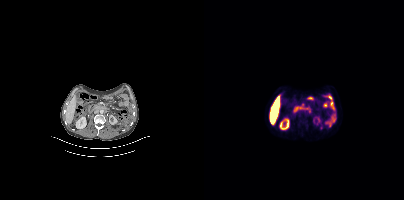
- Left: CT. Right: PSMA PET, same axial level, [18F]PSMA-1007 tracer
- slice 195 of 435
- PET matrix 200×200, 4.1 mm in-plane voxel size
Findings: Coordinates are pixels of the whole 404×200 image, on the PET (right) panel. PSMA-avid tumor lesion bounding boxes (x0, y0)-(x1, y1): (301, 103)-(305, 107); (306, 108)-(310, 112).